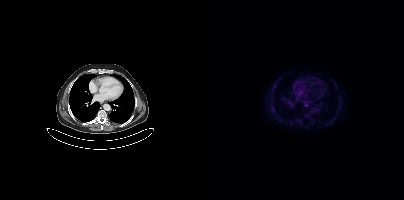
{"modality":"PSMA PET/CT","view":"axial","tracer":"[18F]PSMA-1007","image_size":[404,200],"boxes_on":"pet_panel","coord_format":"x0,y0,x1,y1","lesion_bboxes":[],"small_foci_centers":[[306,105]]}